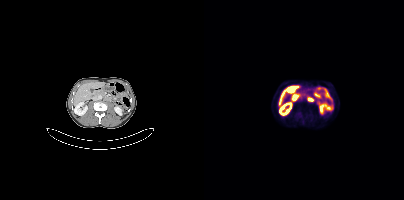
Findings: Negative for PSMA-avid disease on this slice.
Technique: Left: CT. Right: PSMA PET, same axial level, 18F-PSMA tracer. slice 175 of 417. PET matrix 200×200, 4.1 mm in-plane voxel size.